- Two-panel axial: CT | PSMA PET, [18F]PSMA-1007 tracer
- slice position z = -1426 mm
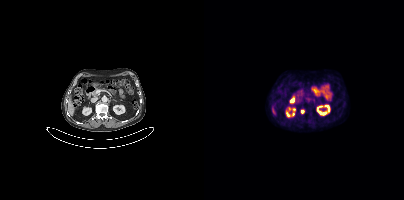
Findings: Coordinates are pixels of the whole 404×200 image, on the PET (right) panel. Small PSMA-avid focus (2 to 4 PET voxels across) near (center x, center y): (302, 111).